modality: PSMA PET/CT | tracer: 68Ga-PSMA | view: axial
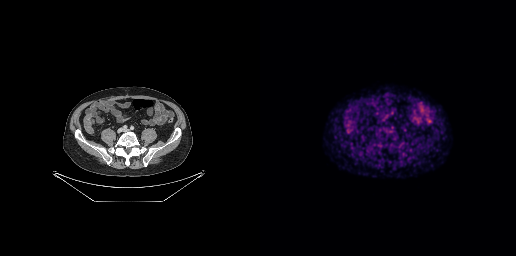
This slice has no annotated PSMA-avid lesion.